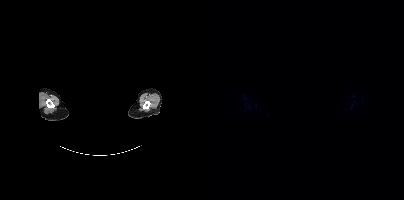
Negative for PSMA-avid disease on this slice.
redaction: facial region redacted | modality: PSMA PET/CT | tracer: [18F]PSMA-1007 | view: axial | PET matrix: 200×200